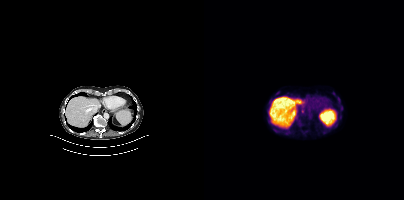
Findings: Coordinates are pixels of the whole 404×200 image, on the PET (right) panel. Small PSMA-avid foci (2 to 4 PET voxels across) near (center x, center y): (302, 110) | (277, 92) | (333, 93).
Technique: Paired axial CT (left) and PSMA PET (right), 18F tracer. PET matrix 200×200, 4.1 mm in-plane voxel size.